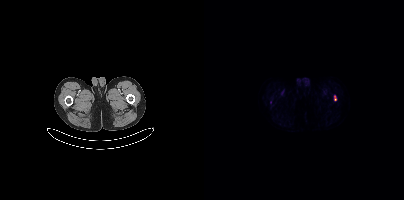
Paired axial CT (left) and PSMA PET (right), 18F tracer. Slice 21 of 407. Coordinates are pixels of the whole 404×200 image, on the PET (right) panel. PSMA-avid tumor lesion bounding box (x1, y1, x2, y2): x1=334 y1=96 x2=336 y2=100. Small PSMA-avid focus (2 to 4 PET voxels across) near (center x, center y): (270, 101).